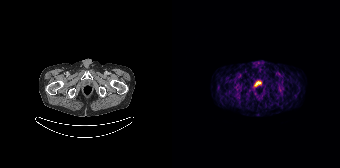
- Two-panel axial: CT | PSMA PET, [68Ga]Ga-PSMA-11 tracer
- slice 51 of 195
- PET matrix 168×168, 4.1 mm in-plane voxel size
Findings: This slice has no annotated PSMA-avid lesion.